Paired axial CT (left) and PSMA PET (right), [68Ga]Ga-PSMA-11 tracer. PET matrix 200×200, 4.1 mm in-plane voxel size.
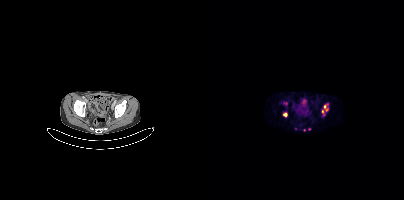
Coordinates are pixels of the whole 404×200 image, on the PET (right) panel. PSMA-avid tumor lesion bounding boxes:
| # | x0 | y0 | x1 | y1 |
|---|---|---|---|---|
| 1 | 324 | 103 | 328 | 111 |
| 2 | 322 | 110 | 324 | 115 |
Small PSMA-avid foci (2 to 4 PET voxels across) near (center x, center y): (284, 114); (309, 129); (295, 128); (304, 129).